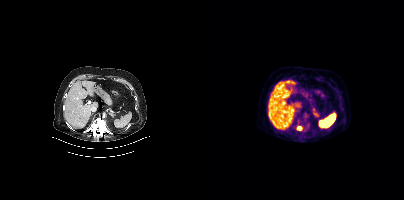
Findings: Coordinates are pixels of the whole 404×200 image, on the PET (right) panel. PSMA-avid tumor lesion bounding box (x0, y0)-(x1, y1): (297, 126)-(301, 129).
- Left: CT. Right: PSMA PET, same axial level, 18F tracer
- acquired on Siemens Biograph mCT Flow 20